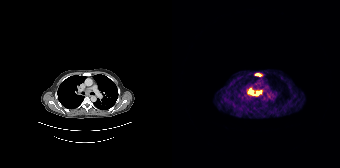
Findings: Coordinates are pixels of the whole 340×168 image, on the PET (right) panel. PSMA-avid tumor lesion bounding boxes (x0,y0,x1,y1): [247,88,262,96] [254,73,262,76].
- Left: CT. Right: PSMA PET, same axial level, 68Ga tracer
- acquired on Siemens Biograph 64-4R TruePoint
- slice position z = -348 mm